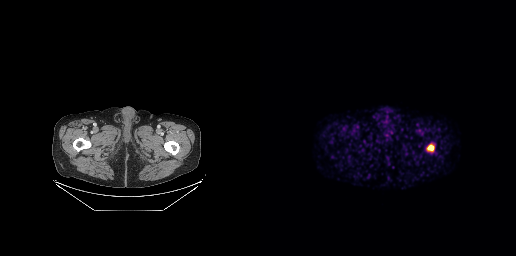
Two-panel axial: CT | PSMA PET, 68Ga-PSMA tracer. Coordinates are pixels of the whole 516×256 image, on the PET (right) panel. PSMA-avid tumor lesion bounding box (x0,y0,x1,y1): [427,145,433,150].